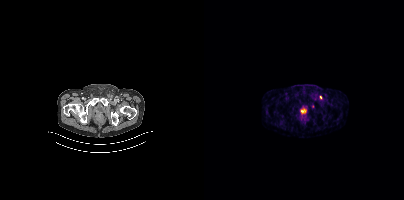
Coordinates are pixels of the whole 404×200 image, on the PET (right) panel. Small PSMA-avid foci (2 to 4 PET voxels across) near (center x, center y): (320, 97) / (312, 106).
modality: PSMA PET/CT | tracer: 68Ga-PSMA | view: axial | PET matrix: 200×200